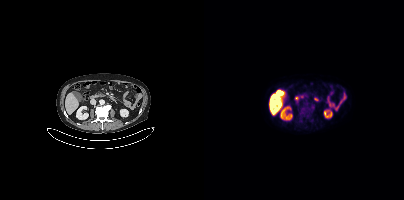
- Paired axial CT (left) and PSMA PET (right), [18F]PSMA-1007 tracer
- acquired on Siemens Biograph mCT Flow 20
- slice position z = -798 mm
Findings: No tumor lesions annotated on this slice.